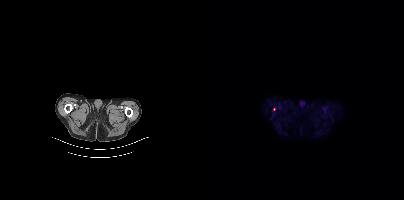
Two-panel axial: CT | PSMA PET, [18F]PSMA-1007 tracer. Acquired on Siemens Biograph mCT Flow 20. Slice position z = -338 mm. PET matrix 200×200, 4.1 mm in-plane voxel size. Coordinates are pixels of the whole 404×200 image, on the PET (right) panel. Small PSMA-avid focus (2 to 4 PET voxels across) near (center x, center y): (274, 109).